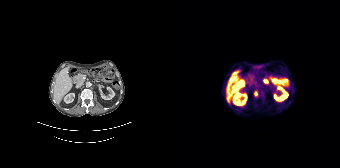
Coordinates are pixels of the whole 340×168 image, on the PET (right) panel. Small PSMA-avid focus (2 to 4 PET voxels across) near (center x, center y): (255, 93). Left: CT. Right: PSMA PET, same axial level, 68Ga-PSMA tracer. Acquired on Siemens Biograph 64-4R TruePoint. PET matrix 168×168, 4.1 mm in-plane voxel size.